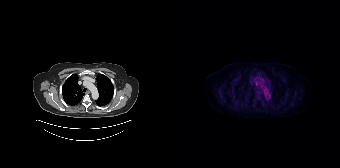
Paired axial CT (left) and PSMA PET (right), 18F tracer. Acquired on Siemens Biograph 64-4R TruePoint. PET matrix 168×168, 4.1 mm in-plane voxel size. This slice has no annotated PSMA-avid lesion.